Two-panel axial: CT | PSMA PET, 18F tracer. Acquired on Siemens Biograph mCT Flow 20. Slice position z = 1024 mm.
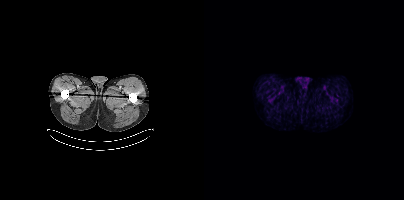
Negative for PSMA-avid disease on this slice.